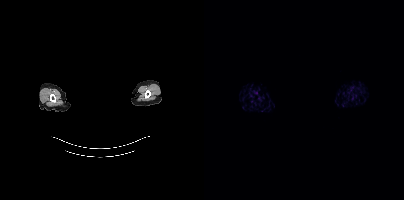
This slice has no annotated PSMA-avid lesion.
Facial anatomy redacted by setting a rectangular region of the head to black.